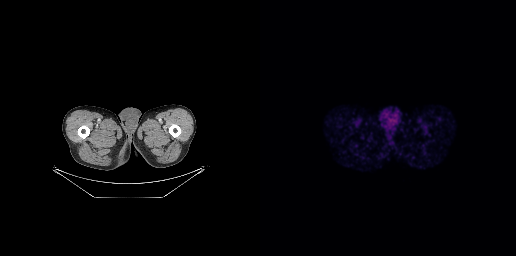
{"modality":"PSMA PET/CT","view":"axial","tracer":"68Ga-PSMA","image_size":[516,256],"boxes_on":"pet_panel","coord_format":"x0,y0,x1,y1","psma_avid_lesions":false}